modality: PSMA PET/CT | tracer: [18F]PSMA-1007 | view: axial | PET matrix: 200×200
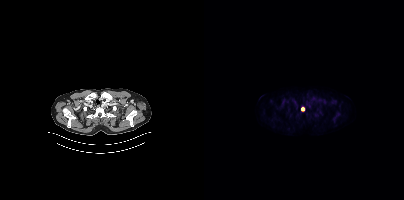
Coordinates are pixels of the whole 404×200 image, on the PET (right) panel. Small PSMA-avid focus (2 to 4 PET voxels across) near (center x, center y): (303, 109).